Technique: Left: CT. Right: PSMA PET, same axial level, 18F tracer. acquired on Siemens Biograph mCT Flow 20.
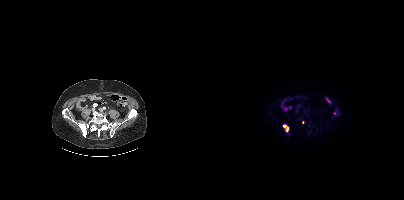
Findings: Coordinates are pixels of the whole 404×200 image, on the PET (right) panel. PSMA-avid tumor lesion bounding box (x0, y0)-(x1, y1): (283, 124)-(288, 131). Small PSMA-avid focus (2 to 4 PET voxels across) near (center x, center y): (302, 122).